Technique: Left: CT. Right: PSMA PET, same axial level, [18F]PSMA-1007 tracer. acquired on Siemens Biograph mCT Flow 20. slice 295 of 375. PET matrix 200×200, 4.1 mm in-plane voxel size.
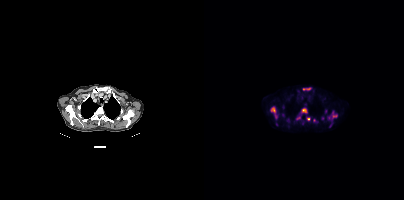
Findings: Coordinates are pixels of the whole 404×200 image, on the PET (right) panel. (showing 7 of 10 foci) PSMA-avid tumor lesion bounding boxes (x0,y0,x1,y1): [270,106,277,118]; [332,111,337,118]; [303,87,311,90]; [302,108,306,112]. Small PSMA-avid foci (2 to 4 PET voxels across) near (center x, center y): (298, 117); (308, 119); (314, 120).